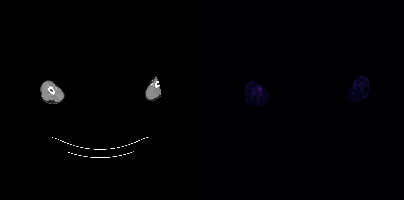
modality: PSMA PET/CT | tracer: 18F | view: axial | PET matrix: 200×200 | de-identification: facial region redacted
No tumor lesions annotated on this slice.